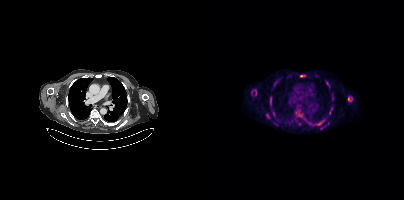
Coordinates are pixels of the whole 404×200 image, on the PET (right) panel. (showing 8 of 10 foci) PSMA-avid tumor lesion bounding boxes (x1, y1, x2, y2): x1=348 y1=97 x2=350 y2=101 / x1=300 y1=75 x2=305 y2=77 / x1=270 y1=97 x2=271 y2=101. Small PSMA-avid foci (2 to 4 PET voxels across) near (center x, center y): (267, 115) / (270, 104) / (322, 121) / (300, 115) / (329, 113).